Paired axial CT (left) and PSMA PET (right), 68Ga tracer. Acquired on Siemens Biograph 64-4R TruePoint.
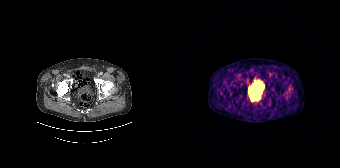
Coordinates are pixels of the whole 340×168 image, on the PET (right) panel. Small PSMA-avid focus (2 to 4 PET voxels across) near (center x, center y): (257, 96).